modality: PSMA PET/CT | tracer: 18F-PSMA | view: axial | PET matrix: 200×200
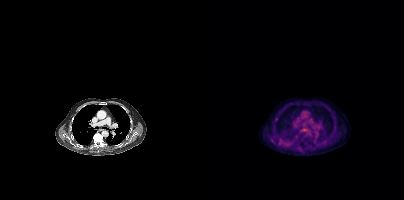
Coordinates are pixels of the whole 404×200 image, on the PET (right) panel. (showing 1 of 2 foci) Small PSMA-avid focus (2 to 4 PET voxels across) near (center x, center y): (276, 119).